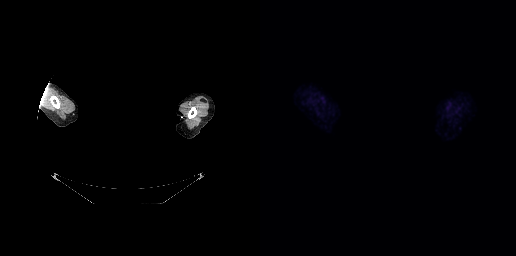
This slice has no annotated PSMA-avid lesion.
Face de-identified by blanking a block of the head.